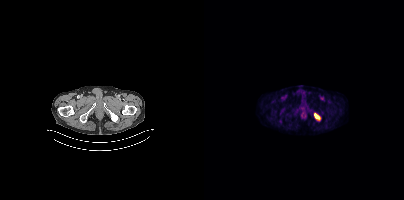
{"modality":"PSMA PET/CT","view":"axial","tracer":"[18F]PSMA-1007","image_size":[404,200],"boxes_on":"pet_panel","coord_format":"x0,y0,x1,y1","lesion_bboxes":[[314,113,319,119]]}